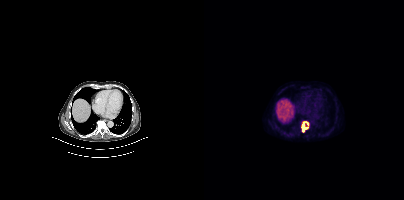
{"modality":"PSMA PET/CT","view":"axial","tracer":"18F-PSMA","image_size":[404,200],"boxes_on":"pet_panel","coord_format":"x0,y0,x1,y1","lesion_bboxes":[[301,121,309,132]]}